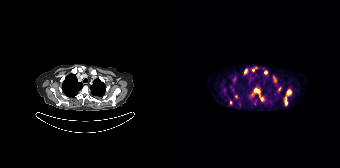
Findings: Coordinates are pixels of the whole 340×168 image, on the PET (right) panel. PSMA-avid tumor lesion bounding boxes (x1, y1, x2, y2): x1=283 y1=88 x2=292 y2=105 / x1=252 y1=88 x2=263 y2=101 / x1=252 y1=67 x2=257 y2=71 / x1=264 y1=70 x2=267 y2=74 / x1=278 y1=87 x2=281 y2=91 / x1=244 y1=69 x2=247 y2=73 / x1=273 y1=77 x2=276 y2=81 / x1=230 y1=100 x2=232 y2=104. Small PSMA-avid foci (2 to 4 PET voxels across) near (center x, center y): (234, 79) / (236, 96) / (248, 96).
- Left: CT. Right: PSMA PET, same axial level, 68Ga tracer
- slice position z = -734 mm